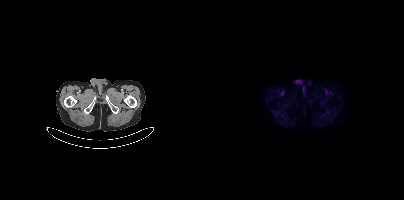
modality: PSMA PET/CT | tracer: 18F-PSMA | view: axial | PET matrix: 200×200
This slice has no annotated PSMA-avid lesion.